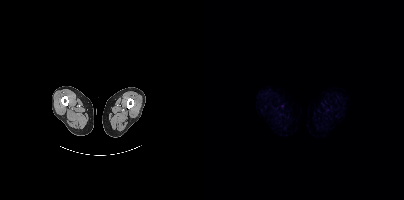
Negative for PSMA-avid disease on this slice. Paired axial CT (left) and PSMA PET (right), 18F tracer. Acquired on Siemens Biograph mCT Flow 20. Slice position z = -1719 mm. PET matrix 200×200, 4.1 mm in-plane voxel size.